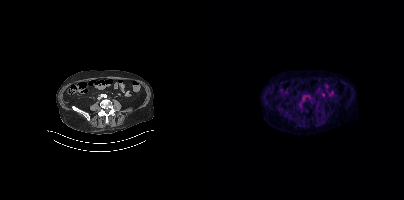
Technique: Paired axial CT (left) and PSMA PET (right), 18F tracer.
Findings: No PSMA-avid tumor lesions on this slice.